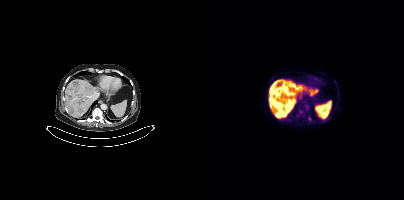
{"modality":"PSMA PET/CT","view":"axial","tracer":"18F","image_size":[404,200],"boxes_on":"pet_panel","coord_format":"x0,y0,x1,y1","lesion_bboxes":[[271,90,277,95],[276,82,281,87],[277,111,281,115]],"small_foci_centers":[[301,111],[309,119]]}